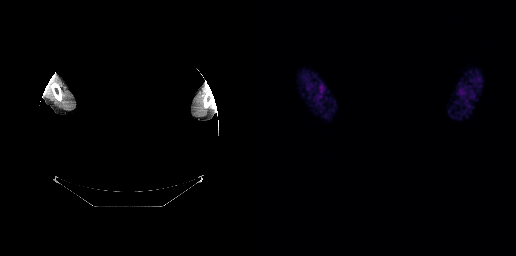
Negative for PSMA-avid disease on this slice.
modality: PSMA PET/CT | tracer: [68Ga]Ga-PSMA-11 | view: axial | PET matrix: 256×256 | deidentification: facial region redacted